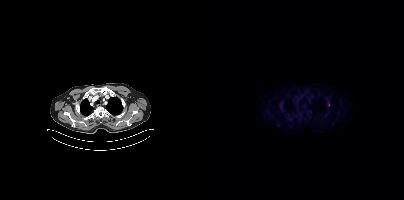
modality: PSMA PET/CT | tracer: 18F | view: axial | PET matrix: 200×200
Coordinates are pixels of the whole 404×200 image, on the PET (right) panel. (showing 1 of 2 foci) Small PSMA-avid focus (2 to 4 PET voxels across) near (center x, center y): (281, 108).